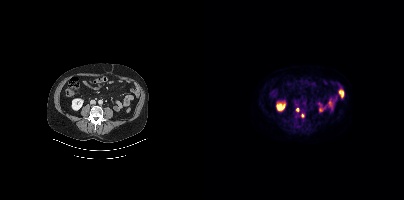
- Paired axial CT (left) and PSMA PET (right), 18F tracer
- PET matrix 200×200, 4.1 mm in-plane voxel size
Findings: Coordinates are pixels of the whole 404×200 image, on the PET (right) panel. Small PSMA-avid foci (2 to 4 PET voxels across) near (center x, center y): (297, 109), (302, 115).